- Two-panel axial: CT | PSMA PET, [18F]PSMA-1007 tracer
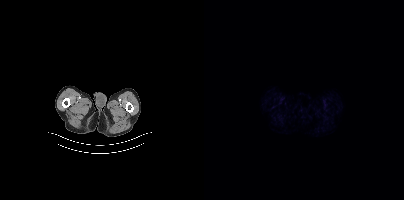
Findings: No tumor lesions annotated on this slice.